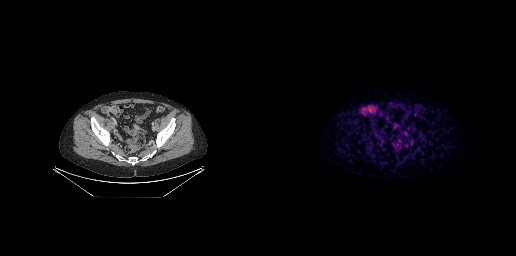
Findings: No PSMA-avid tumor lesions on this slice.
- Two-panel axial: CT | PSMA PET, [68Ga]Ga-PSMA-11 tracer